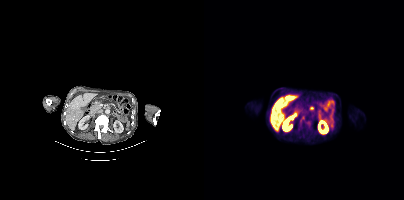
{"modality":"PSMA PET/CT","view":"axial","tracer":"18F","image_size":[404,200],"boxes_on":"pet_panel","coord_format":"x0,y0,x1,y1","lesion_bboxes":[[300,115,306,123]]}